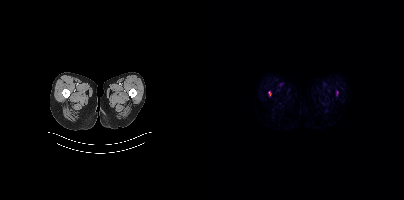
Two-panel axial: CT | PSMA PET, 18F-PSMA tracer. Slice position z = -1586 mm. PET matrix 200×200, 4.1 mm in-plane voxel size. Coordinates are pixels of the whole 404×200 image, on the PET (right) panel. Small PSMA-avid focus (2 to 4 PET voxels across) near (center x, center y): (269, 93).